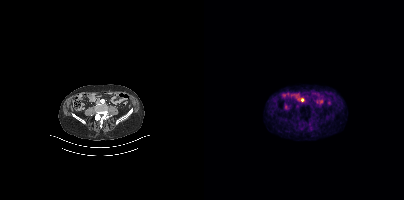
Coordinates are pixels of the whole 404×200 image, on the PET (right) panel. Small PSMA-avid focus (2 to 4 PET voxels across) near (center x, center y): (302, 99).